modality: PSMA PET/CT | tracer: 18F | view: axial | PET matrix: 200×200
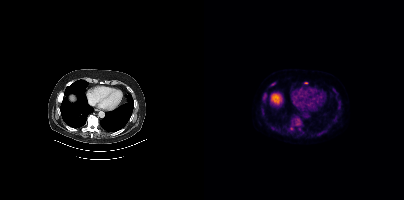
Coordinates are pixels of the whole 404×200 image, on the PET (right) panel. (showing 2 of 3 foci) Small PSMA-avid foci (2 to 4 PET voxels across) near (center x, center y): (306, 82) (263, 100).